Technique: Paired axial CT (left) and PSMA PET (right), 18F tracer. slice position z = -844 mm.
Note: Face de-identified by blanking a block of the head.
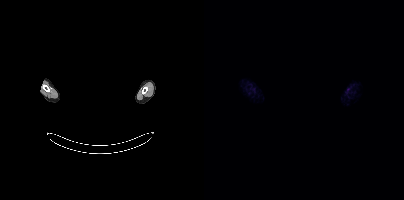
Findings: This slice has no annotated PSMA-avid lesion.